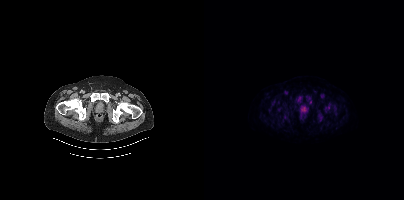
Technique: Two-panel axial: CT | PSMA PET, 18F-PSMA tracer. acquired on Siemens Biograph mCT Flow 20. slice position z = -1405 mm. PET matrix 200×200, 4.1 mm in-plane voxel size.
Findings: Coordinates are pixels of the whole 404×200 image, on the PET (right) panel. PSMA-avid tumor lesion bounding boxes (x0, y0)-(x1, y1): (317, 114)-(322, 120) / (297, 97)-(301, 102) / (306, 95)-(311, 100) / (301, 108)-(305, 112) / (271, 102)-(274, 106) / (278, 107)-(282, 111). Small PSMA-avid foci (2 to 4 PET voxels across) near (center x, center y): (327, 107) / (335, 114).